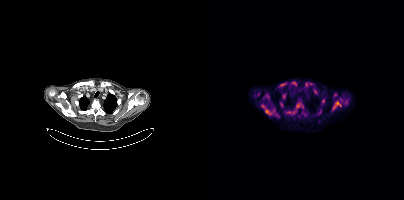
Coordinates are pixels of the whole 404×200 image, on the PET (right) panel. PSMA-avid tumor lesion bounding boxes (partial; 1 more focus not listed):
| # | x0 | y0 | x1 | y1 |
|---|---|---|---|---|
| 1 | 262 | 105 | 272 | 115 |
| 2 | 333 | 101 | 341 | 109 |
| 3 | 285 | 111 | 290 | 114 |
| 4 | 281 | 82 | 287 | 86 |
| 5 | 309 | 83 | 313 | 85 |
Small PSMA-avid foci (2 to 4 PET voxels across) near (center x, center y): (292, 83); (297, 106); (293, 112).
Two-panel axial: CT | PSMA PET, [18F]PSMA-1007 tracer. Acquired on Siemens Biograph mCT Flow 20.